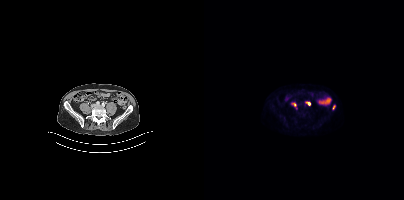
Coordinates are pixels of the whole 404×200 image, on the PET (right) panel. PSMA-avid tumor lesion bounding boxes (x0, y0)-(x1, y1): (305, 102)-(310, 105) | (333, 105)-(335, 109). Small PSMA-avid focus (2 to 4 PET voxels across) near (center x, center y): (294, 104).